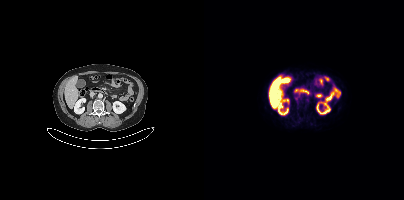
Coordinates are pixels of the whole 404×200 image, on the PET (right) panel. PSMA-avid tumor lesion bounding box (x0,y0,x1,y1): [296,94,300,99]. Small PSMA-avid focus (2 to 4 PET voxels across) near (center x, center y): (308, 93).